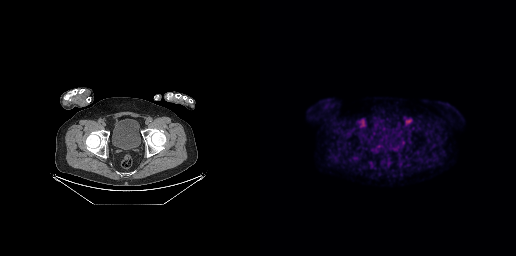
No tumor lesions annotated on this slice.